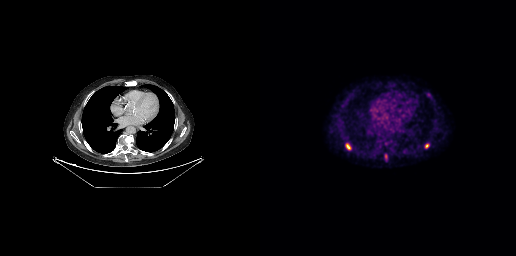
Coordinates are pixels of the whole 516×256 image, on the PET (right) panel. PSMA-avid tumor lesion bounding boxes (x1, y1, x2, y2): x1=345 y1=143 x2=351 y2=149 | x1=425 y1=144 x2=429 y2=148. Small PSMA-avid focus (2 to 4 PET voxels across) near (center x, center y): (428, 94). Paired axial CT (left) and PSMA PET (right), [18F]PSMA-1007 tracer. Slice position z = -249 mm. PET matrix 256×256, 2.7 mm in-plane voxel size.